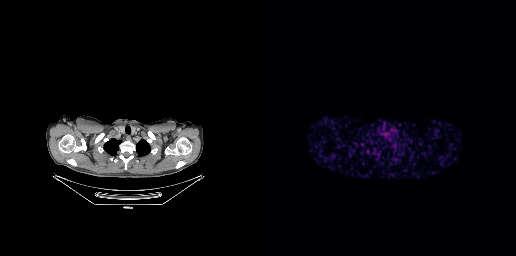
Paired axial CT (left) and PSMA PET (right), 68Ga-PSMA tracer. Acquired on GE Discovery 690. Slice position z = -297 mm. This slice has no annotated PSMA-avid lesion.